Paired axial CT (left) and PSMA PET (right), [18F]PSMA-1007 tracer. Acquired on Siemens Biograph 64-4R TruePoint. The head region is masked for de-identification.
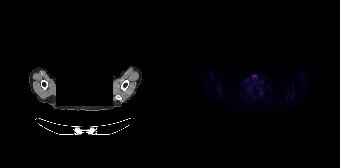
This slice has no annotated PSMA-avid lesion.